Paired axial CT (left) and PSMA PET (right), 68Ga tracer. Acquired on Siemens Biograph 64-4R TruePoint. Slice 36 of 195. PET matrix 168×168, 4.1 mm in-plane voxel size.
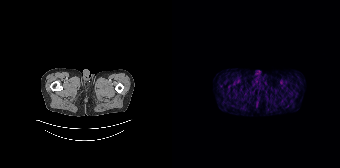
No PSMA-avid tumor lesions on this slice.